Paired axial CT (left) and PSMA PET (right), [18F]PSMA-1007 tracer. Acquired on Siemens Biograph mCT Flow 20. Slice 193 of 429.
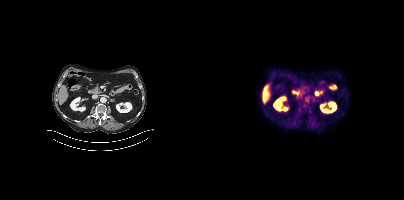
This slice has no annotated PSMA-avid lesion.